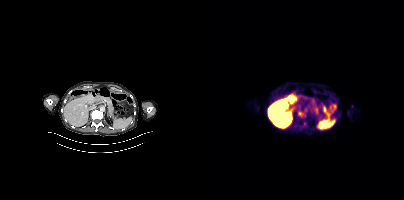
Coordinates are pixels of the whole 404×200 image, on the PET (right) panel. PSMA-avid tumor lesion bounding boxes:
| # | x0 | y0 | x1 | y1 |
|---|---|---|---|---|
| 1 | 298 | 111 | 303 | 116 |
Left: CT. Right: PSMA PET, same axial level, 18F tracer. Slice 203 of 421. PET matrix 200×200, 4.1 mm in-plane voxel size.